- Two-panel axial: CT | PSMA PET, [18F]PSMA-1007 tracer
- PET matrix 200×200, 4.1 mm in-plane voxel size
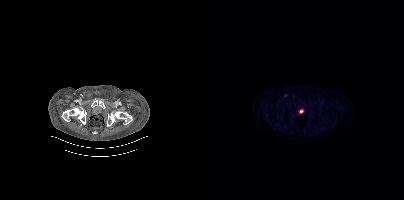
Findings: Coordinates are pixels of the whole 404×200 image, on the PET (right) panel. Small PSMA-avid focus (2 to 4 PET voxels across) near (center x, center y): (286, 95).